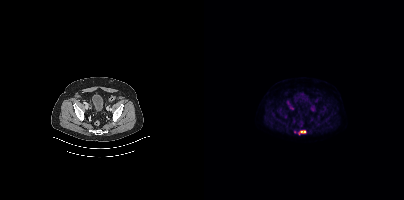
Coordinates are pixels of the whole 404×200 image, on the PET (right) panel. (showing 1 of 2 foci) PSMA-avid tumor lesion bounding box (x0, y0)-(x1, y1): (299, 130)-(306, 134).